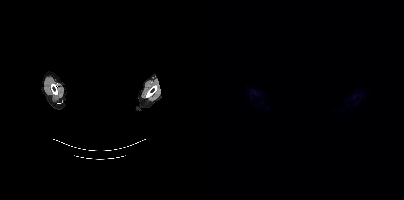
Findings: No tumor lesions annotated on this slice.
- the face region was removed for patient privacy by blanking a rectangle over the head
- Left: CT. Right: PSMA PET, same axial level, 18F-PSMA tracer
- acquired on Siemens Biograph mCT Flow 20
- slice position z = -346 mm